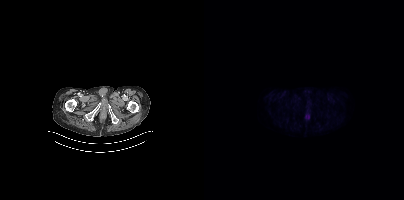
No PSMA-avid tumor lesions on this slice. Left: CT. Right: PSMA PET, same axial level, [18F]PSMA-1007 tracer. Acquired on Siemens Biograph mCT Flow 20.